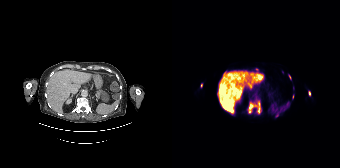
Technique: Paired axial CT (left) and PSMA PET (right), 18F tracer. PET matrix 168×168, 4.1 mm in-plane voxel size.
Findings: Coordinates are pixels of the whole 340×168 image, on the PET (right) panel. (showing 4 of 5 foci) PSMA-avid tumor lesion bounding boxes (x1, y1, x2, y2): x1=248 y1=98 x2=261 y2=113 / x1=308 y1=91 x2=310 y2=95. Small PSMA-avid foci (2 to 4 PET voxels across) near (center x, center y): (201, 85) / (289, 76).